Left: CT. Right: PSMA PET, same axial level, 18F tracer. Slice 33 of 395.
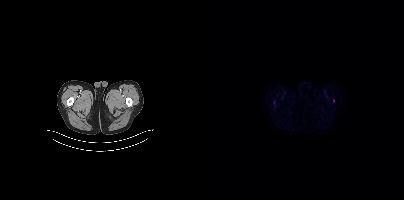
Only PSMA-avid lesion pieces thinner than 2 PET voxels on this slice (not listed).